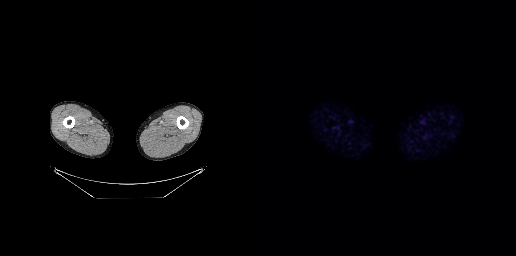
Technique: Left: CT. Right: PSMA PET, same axial level, 18F tracer. slice position z = -963 mm. PET matrix 256×256, 2.7 mm in-plane voxel size.
Findings: No tumor lesions annotated on this slice.